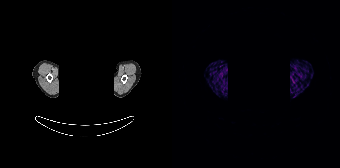
{"modality":"PSMA PET/CT","view":"axial","tracer":"68Ga-PSMA","image_size":[340,168],"boxes_on":"pet_panel","coord_format":"x0,y0,x1,y1","redaction":"privacy mask over head","psma_avid_lesions":false}